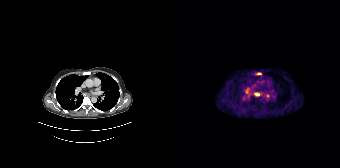
{"image_size":[340,168],"boxes_on":"pet_panel","coord_format":"x0,y0,x1,y1","partial":true,"lesion_bboxes":[[255,93,259,95],[256,72,261,74],[265,94,269,97]],"modality":"PSMA PET/CT","view":"axial","tracer":"[68Ga]Ga-PSMA-11"}